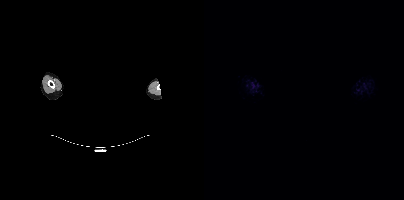
{"image_size":[404,200],"boxes_on":"pet_panel","coord_format":"x0,y0,x1,y1","psma_avid_lesions":false,"modality":"PSMA PET/CT","view":"axial","tracer":"18F-PSMA","deidentification":"face masked with black rectangle"}